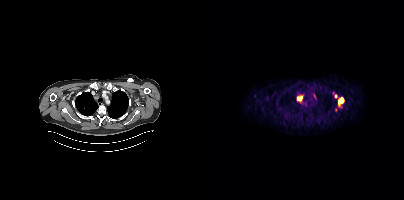
Paired axial CT (left) and PSMA PET (right), 68Ga tracer. Slice position z = -962 mm. PET matrix 200×200, 4.1 mm in-plane voxel size.
Coordinates are pixels of the whole 404×200 image, on the PET (right) panel. PSMA-avid tumor lesion bounding boxes (partial; 1 more focus not listed):
| # | x0 | y0 | x1 | y1 |
|---|---|---|---|---|
| 1 | 338 | 98 | 343 | 105 |
| 2 | 297 | 95 | 302 | 100 |
| 3 | 314 | 95 | 316 | 99 |
Small PSMA-avid focus (2 to 4 PET voxels across) near (center x, center y): (335, 96).